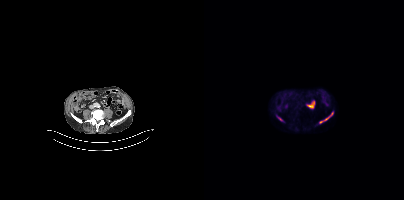
modality: PSMA PET/CT | tracer: 18F | view: axial | PET matrix: 200×200
Coordinates are pixels of the whole 404×200 image, on the PET (right) panel. PSMA-avid tumor lesion bounding boxes (x0,y0,x1,y1): [319,112,333,123]; [277,116,282,120].